Two-panel axial: CT | PSMA PET, 18F tracer. Acquired on Siemens Biograph mCT Flow 20. Slice position z = -572 mm.
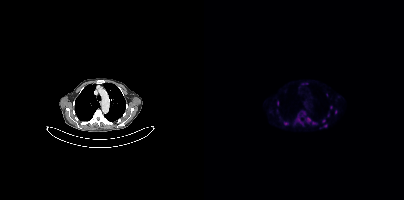
Coordinates are pixels of the whole 404×200 image, on the PET (right) panel. (showing 7 of 9 foci) Small PSMA-avid foci (2 to 4 PET voxels across) near (center x, center y): (308, 119) (324, 121) (314, 123) (286, 123) (325, 125) (335, 111) (298, 119).